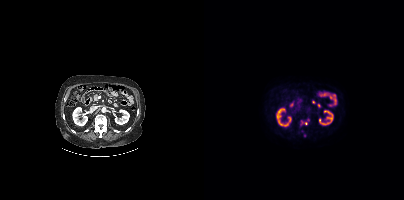
Coordinates are pixels of the whole 404×200 image, on the PET (right) panel. PSMA-avid tumor lesion bounding box (x0,y0,x1,y1): [301,121,307,124].